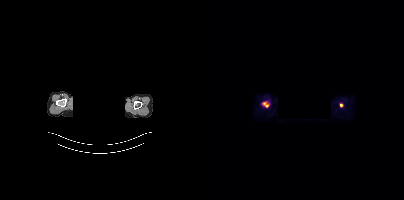
Technique: Left: CT. Right: PSMA PET, same axial level, 18F-PSMA tracer. acquired on Siemens Biograph mCT Flow 20. PET matrix 200×200, 4.1 mm in-plane voxel size.
Note: The head region is masked for de-identification.
Findings: Coordinates are pixels of the whole 404×200 image, on the PET (right) panel. PSMA-avid tumor lesion bounding boxes (x1, y1, x2, y2): x1=262 y1=102 x2=269 y2=107 / x1=340 y1=103 x2=343 y2=107.